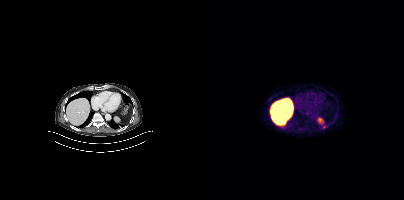
{"modality":"PSMA PET/CT","view":"axial","tracer":"18F-PSMA","image_size":[404,200],"boxes_on":"pet_panel","coord_format":"x0,y0,x1,y1","lesion_bboxes":[],"small_foci_centers":[[324,126]]}